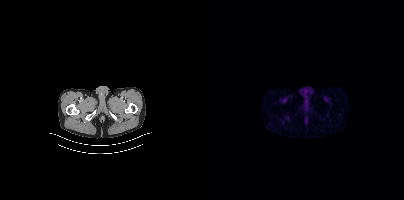
{"modality":"PSMA PET/CT","view":"axial","tracer":"68Ga","image_size":[404,200],"boxes_on":"pet_panel","coord_format":"x0,y0,x1,y1","psma_avid_lesions":false}